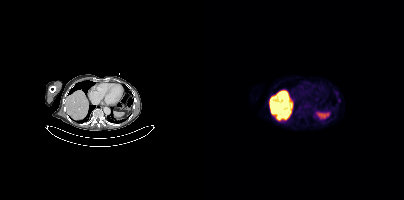
{"modality":"PSMA PET/CT","view":"axial","tracer":"18F-PSMA","image_size":[404,200],"boxes_on":"pet_panel","coord_format":"x0,y0,x1,y1","partial":true,"lesion_bboxes":[],"small_foci_centers":[[336,92]]}